Paired axial CT (left) and PSMA PET (right), [18F]PSMA-1007 tracer. Acquired on GE Discovery 690. Slice 76 of 263. PET matrix 256×256, 2.7 mm in-plane voxel size.
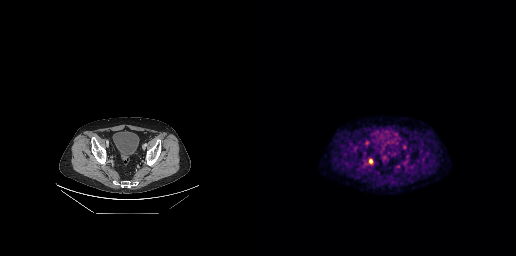
Coordinates are pixels of the whole 516×256 image, on the PET (right) panel. PSMA-avid tumor lesion bounding boxes:
| # | x0 | y0 | x1 | y1 |
|---|---|---|---|---|
| 1 | 369 | 159 | 372 | 163 |